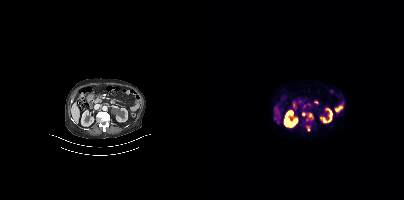
modality: PSMA PET/CT | tracer: 68Ga | view: axial
Coordinates are pixels of the whole 404×200 image, on the PET (right) panel. PSMA-avid tumor lesion bounding boxes (x0,y0,x1,y1): [307,113,312,120]; [306,126,310,130]; [303,104,306,108]. Small PSMA-avid foci (2 to 4 PET voxels across) near (center x, center y): (275, 118); (303, 114); (309, 104); (278, 122).